Technique: Left: CT. Right: PSMA PET, same axial level, [18F]PSMA-1007 tracer. acquired on Siemens Biograph mCT Flow 20.
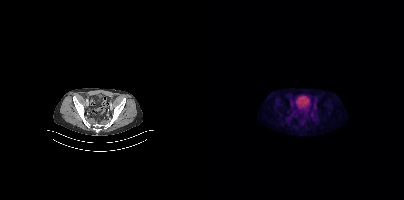
Findings: No tumor lesions annotated on this slice.